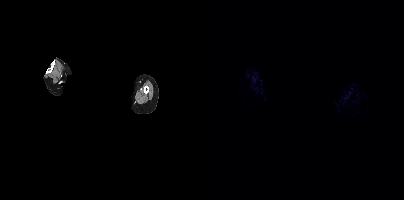
Technique: Two-panel axial: CT | PSMA PET, [68Ga]Ga-PSMA-11 tracer. slice position z = 1025 mm. PET matrix 200×200, 4.1 mm in-plane voxel size.
Note: An anonymization step blacked out a rectangle over the head in this scan.
Findings: Negative for PSMA-avid disease on this slice.